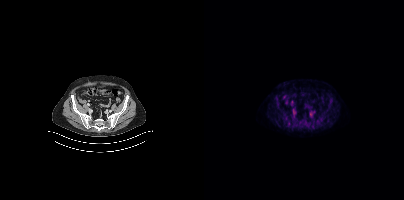
- Paired axial CT (left) and PSMA PET (right), 18F-PSMA tracer
- acquired on Siemens Biograph mCT Flow 20
- slice position z = -804 mm
Findings: Coordinates are pixels of the whole 404×200 image, on the PET (right) panel. PSMA-avid tumor lesion bounding box (x0,y0,x1,y1): [292,109,296,114]. Small PSMA-avid focus (2 to 4 PET voxels across) near (center x, center y): (292, 103).